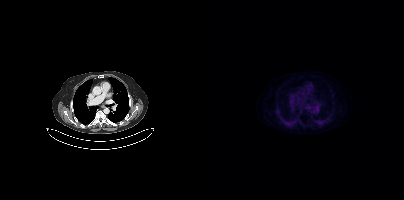
- Paired axial CT (left) and PSMA PET (right), 18F tracer
- PET matrix 200×200, 4.1 mm in-plane voxel size
Findings: Only PSMA-avid lesion pieces thinner than 2 PET voxels on this slice (not listed).